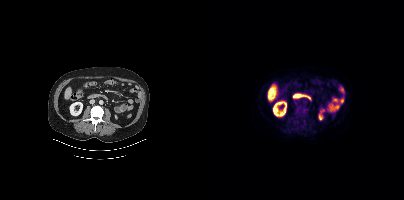
modality: PSMA PET/CT | tracer: [18F]PSMA-1007 | view: axial | PET matrix: 200×200
Negative for PSMA-avid disease on this slice.